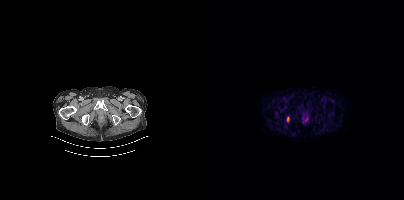
Findings: Coordinates are pixels of the whole 404×200 image, on the PET (right) panel. PSMA-avid tumor lesion bounding box (x1, y1, x2, y2): x1=287 y1=117 x2=289 y2=121.
Technique: Paired axial CT (left) and PSMA PET (right), 18F tracer. slice 33 of 427.